Technique: Left: CT. Right: PSMA PET, same axial level, 18F-PSMA tracer. acquired on Siemens Biograph mCT Flow 20. PET matrix 200×200, 4.1 mm in-plane voxel size.
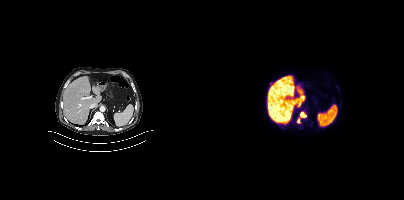
Findings: Coordinates are pixels of the whole 404×200 image, on the PET (right) panel. PSMA-avid tumor lesion bounding box (x0,y0,x1,y1): [297,111,306,123].